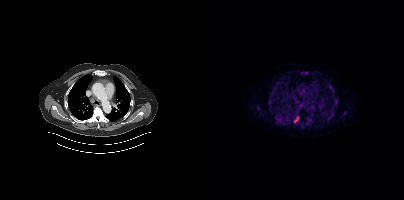
Technique: Left: CT. Right: PSMA PET, same axial level, 18F-PSMA tracer. acquired on Siemens Biograph mCT Flow 20. PET matrix 200×200, 4.1 mm in-plane voxel size.
Findings: Coordinates are pixels of the whole 404×200 image, on the PET (right) panel. PSMA-avid tumor lesion bounding boxes (x0, y0)-(x1, y1): (276, 116)-(282, 122); (334, 97)-(338, 102); (307, 119)-(311, 123); (327, 115)-(332, 120); (294, 117)-(299, 122); (270, 91)-(274, 95); (330, 87)-(333, 91); (343, 111)-(347, 115); (302, 71)-(307, 74); (301, 125)-(305, 128); (256, 106)-(259, 110). Small PSMA-avid foci (2 to 4 PET voxels across) near (center x, center y): (270, 105); (333, 110).